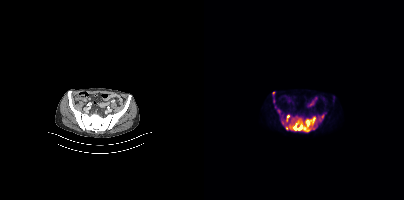
{"modality":"PSMA PET/CT","view":"axial","tracer":"18F","image_size":[404,200],"boxes_on":"pet_panel","coord_format":"x0,y0,x1,y1","partial":true,"lesion_bboxes":[[286,114,324,132],[286,114,290,122],[277,109,280,113]],"small_foci_centers":[[273,93],[282,122]]}